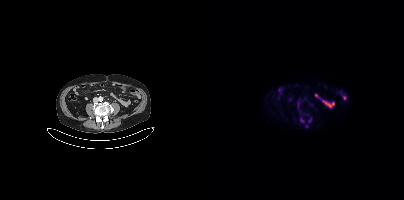
Only PSMA-avid lesion pieces thinner than 2 PET voxels on this slice (not listed). Left: CT. Right: PSMA PET, same axial level, 18F-PSMA tracer. Acquired on Siemens Biograph mCT Flow 20. Slice position z = -852 mm. PET matrix 200×200, 4.1 mm in-plane voxel size.